- Left: CT. Right: PSMA PET, same axial level, [18F]PSMA-1007 tracer
- slice 111 of 405
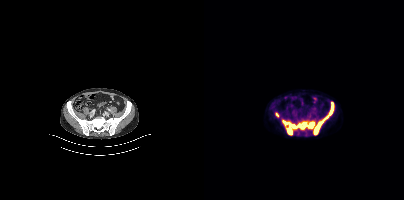
Findings: Coordinates are pixels of the whole 404×200 image, on the PET (right) panel. PSMA-avid tumor lesion bounding box (x0, y0)-(x1, y1): (282, 102)-(333, 134). Small PSMA-avid focus (2 to 4 PET voxels across) near (center x, center y): (277, 114).